- Left: CT. Right: PSMA PET, same axial level, 18F-PSMA tracer
- PET matrix 200×200, 4.1 mm in-plane voxel size
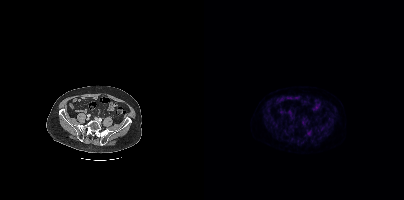
Findings: This slice has no annotated PSMA-avid lesion.